Paired axial CT (left) and PSMA PET (right), 18F-PSMA tracer. PET matrix 200×200, 4.1 mm in-plane voxel size.
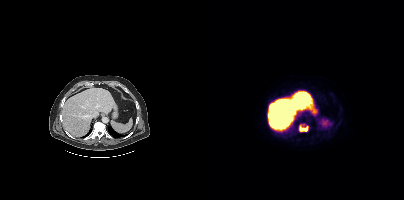
Coordinates are pixels of the whole 404×200 image, on the PET (right) panel. PSMA-avid tumor lesion bounding box (x0,y0,x1,y1): [299,125,308,131].